Two-panel axial: CT | PSMA PET, [18F]PSMA-1007 tracer.
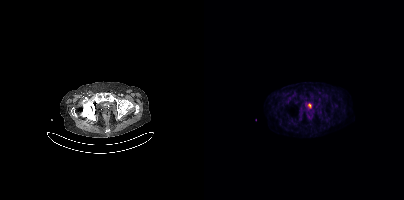
This slice has no annotated PSMA-avid lesion.